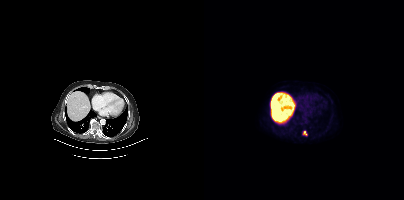
Paired axial CT (left) and PSMA PET (right), 18F-PSMA tracer. Slice position z = -594 mm. Coordinates are pixels of the whole 404×200 image, on the PET (right) panel. PSMA-avid tumor lesion bounding box (x0,y0,x1,y1): [302,130,307,135].